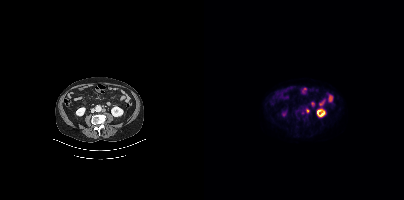
{"modality":"PSMA PET/CT","view":"axial","tracer":"18F-PSMA","image_size":[404,200],"boxes_on":"pet_panel","coord_format":"x0,y0,x1,y1","lesion_bboxes":[[306,108,309,112]]}